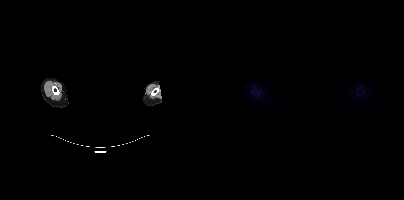
{"modality":"PSMA PET/CT","view":"axial","tracer":"[18F]PSMA-1007","image_size":[404,200],"boxes_on":"pet_panel","coord_format":"x0,y0,x1,y1","psma_avid_lesions":false,"de-identification":"privacy mask over head"}